modality: PSMA PET/CT | tracer: 18F-PSMA | view: axial | PET matrix: 200×200
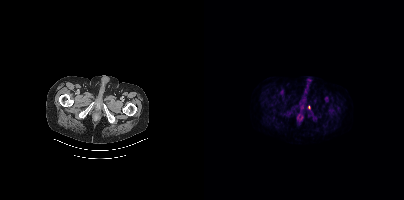
Coordinates are pixels of the whole 404×200 image, on the PET (right) panel. PSMA-avid tumor lesion bounding box (x1, y1, x2, y2): x1=308 y1=105 x2=310 y2=109.